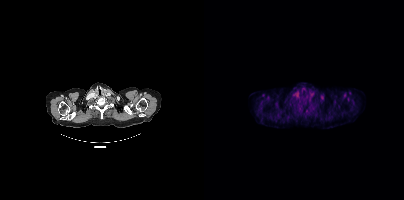
{"modality":"PSMA PET/CT","view":"axial","tracer":"18F","image_size":[404,200],"boxes_on":"pet_panel","coord_format":"x0,y0,x1,y1","psma_avid_lesions":false}